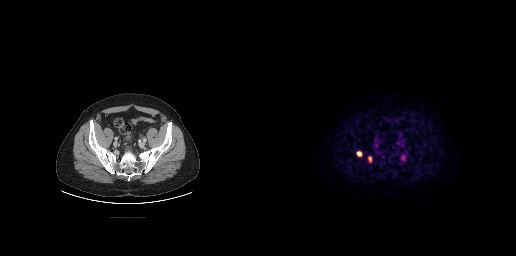
Coordinates are pixels of the whole 516×256 image, on the PET (right) panel. PSMA-avid tumor lesion bounding boxes (x1, y1, x2, y2): x1=368 y1=156 x2=372 y2=162 | x1=357 y1=151 x2=362 y2=156. Small PSMA-avid focus (2 to 4 PET voxels across) near (center x, center y): (403, 157).